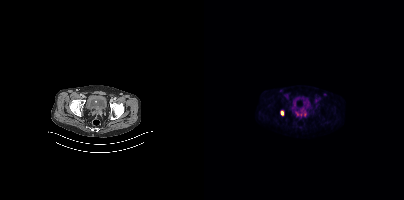
{"modality":"PSMA PET/CT","view":"axial","tracer":"[18F]PSMA-1007","image_size":[404,200],"boxes_on":"pet_panel","coord_format":"x0,y0,x1,y1","lesion_bboxes":[[281,111,283,115]]}